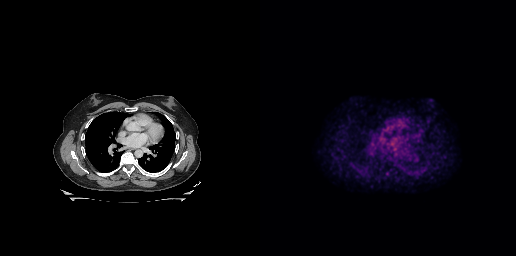
No tumor lesions annotated on this slice. Two-panel axial: CT | PSMA PET, 18F tracer.